An anonymization step blacked out a rectangle over the head in this scan. Left: CT. Right: PSMA PET, same axial level, 68Ga tracer. PET matrix 200×200, 4.1 mm in-plane voxel size.
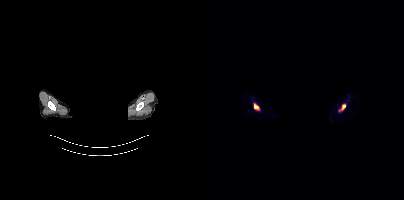
Coordinates are pixels of the whole 404×200 image, on the PET (right) panel. PSMA-avid tumor lesion bounding boxes (x1, y1, x2, y2): x1=338 y1=104 x2=345 y2=111 | x1=254 y1=103 x2=259 y2=109.